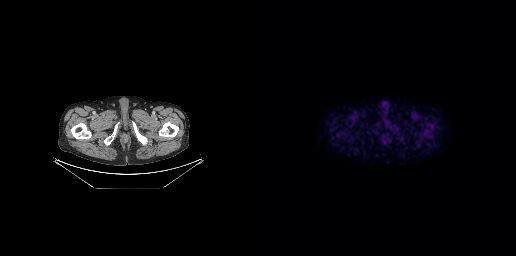
No PSMA-avid tumor lesions on this slice. Left: CT. Right: PSMA PET, same axial level, [18F]PSMA-1007 tracer.